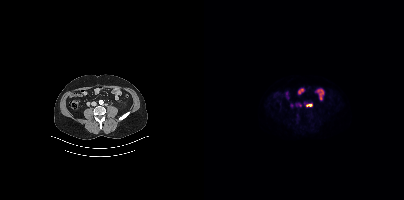
{"modality":"PSMA PET/CT","view":"axial","tracer":"[18F]PSMA-1007","image_size":[404,200],"boxes_on":"pet_panel","coord_format":"x0,y0,x1,y1","lesion_bboxes":[[306,104,312,106]]}